Two-panel axial: CT | PSMA PET, 68Ga tracer. Slice 9 of 195. PET matrix 168×168, 4.1 mm in-plane voxel size.
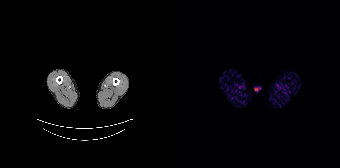
No PSMA-avid tumor lesions on this slice.